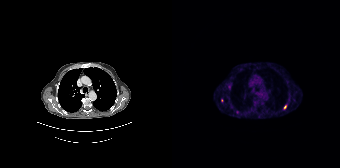
Coordinates are pixels of the whole 340×168 image, on the PET (right) panel. Small PSMA-avid foci (2 to 4 PET voxels across) near (center x, center y): (229, 86) | (285, 106) | (237, 111) | (221, 100) | (294, 100). Two-panel axial: CT | PSMA PET, [68Ga]Ga-PSMA-11 tracer. Slice position z = -848 mm. PET matrix 168×168, 4.1 mm in-plane voxel size.